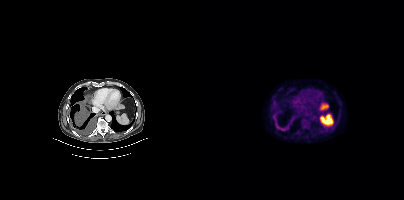
Paired axial CT (left) and PSMA PET (right), [18F]PSMA-1007 tracer. Acquired on Siemens Biograph mCT Flow 20. Slice position z = -1112 mm.
Coordinates are pixels of the whole 404×200 image, on the PET (right) panel. PSMA-avid tumor lesion bounding boxes:
| # | x0 | y0 | x1 | y1 |
|---|---|---|---|---|
| 1 | 276 | 123 | 288 | 131 |
| 2 | 290 | 116 | 294 | 122 |
| 3 | 273 | 116 | 277 | 120 |